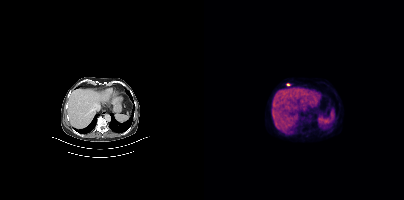
{"modality":"PSMA PET/CT","view":"axial","tracer":"18F","image_size":[404,200],"boxes_on":"pet_panel","coord_format":"x0,y0,x1,y1","lesion_bboxes":[],"small_foci_centers":[[288,85]]}